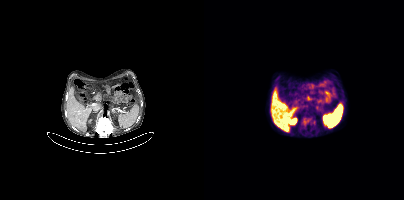
Technique: Left: CT. Right: PSMA PET, same axial level, 18F tracer. acquired on Siemens Biograph mCT Flow 20. PET matrix 200×200, 4.1 mm in-plane voxel size.
Findings: Coordinates are pixels of the whole 404×200 image, on the PET (right) panel. PSMA-avid tumor lesion bounding box (x1, y1, x2, y2): x1=301 y1=117 x2=315 y2=128.